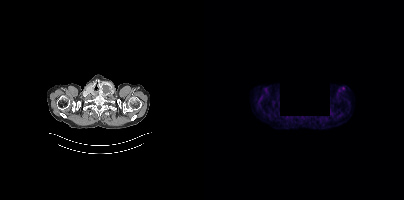
{"image_size":[404,200],"boxes_on":"pet_panel","coord_format":"x0,y0,x1,y1","psma_avid_lesions":false,"de-identification":"region redacted","modality":"PSMA PET/CT","view":"axial","tracer":"[18F]PSMA-1007"}